Paired axial CT (left) and PSMA PET (right), 18F-PSMA tracer. Acquired on Siemens Biograph mCT Flow 20. PET matrix 200×200, 4.1 mm in-plane voxel size.
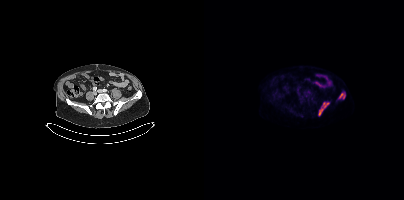
Coordinates are pixels of the whole 404×200 image, on the PET (right) panel. PSMA-avid tumor lesion bounding boxes (x1, y1, x2, y2): x1=318 y1=102 x2=329 y2=115; x1=339 y1=92 x2=345 y2=98.